Left: CT. Right: PSMA PET, same axial level, 18F-PSMA tracer. Slice position z = -1458 mm.
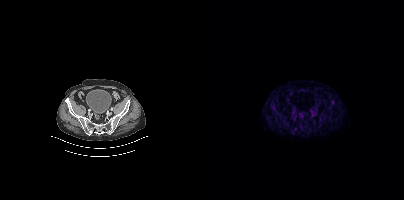
Negative for PSMA-avid disease on this slice.